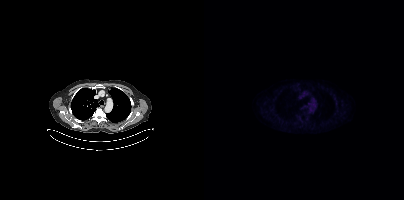
Findings: Negative for PSMA-avid disease on this slice.
- Two-panel axial: CT | PSMA PET, [18F]PSMA-1007 tracer
- slice position z = 302 mm
- PET matrix 200×200, 4.1 mm in-plane voxel size